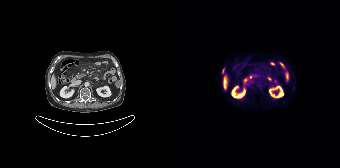
Coordinates are pixels of the whole 340×168 image, on the PET (right) panel. Small PSMA-avid focus (2 to 4 PET voxels across) near (center x, center y): (223, 70). Two-panel axial: CT | PSMA PET, 18F tracer. PET matrix 168×168, 4.1 mm in-plane voxel size.